modality: PSMA PET/CT | tracer: 18F-PSMA | view: axial | PET matrix: 256×256
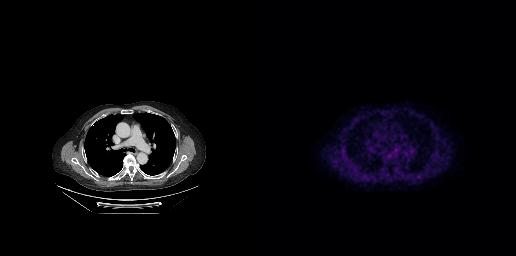
Coordinates are pixels of the whole 516×256 image, on the PET (right) panel. PSMA-avid tumor lesion bounding box (x0,y0,x1,y1): [341,147,345,154].